Technique: Left: CT. Right: PSMA PET, same axial level, [18F]PSMA-1007 tracer. PET matrix 200×200, 4.1 mm in-plane voxel size.
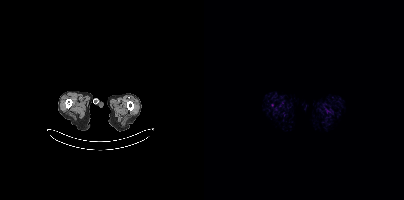
Findings: No PSMA-avid tumor lesions on this slice.